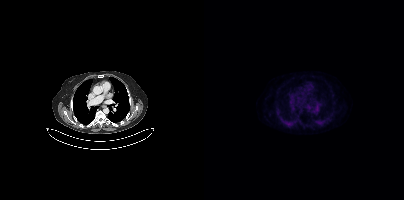
{"modality":"PSMA PET/CT","view":"axial","tracer":"18F-PSMA","image_size":[404,200],"boxes_on":"pet_panel","coord_format":"x0,y0,x1,y1","psma_avid_lesions":false}